modality: PSMA PET/CT | tracer: 18F-PSMA | view: axial | PET matrix: 200×200
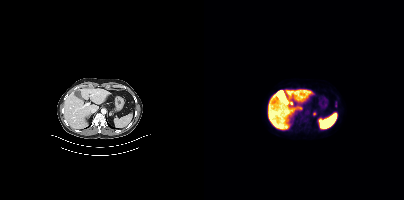
Coordinates are pixels of the whole 404×200 image, on the PET (right) panel. Small PSMA-avid focus (2 to 4 PET voxels across) near (center x, center y): (314, 113).